Two-panel axial: CT | PSMA PET, 18F tracer. Slice position z = 108 mm. PET matrix 200×200, 4.1 mm in-plane voxel size.
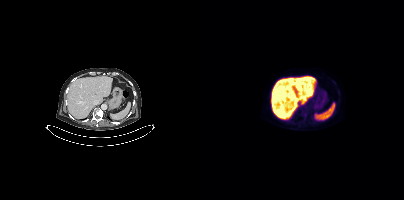
This slice has no annotated PSMA-avid lesion.